- Paired axial CT (left) and PSMA PET (right), [18F]PSMA-1007 tracer
- PET matrix 256×256, 2.7 mm in-plane voxel size
- a rectangular region was set to black for de-identification
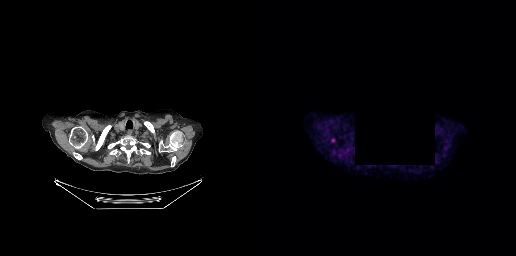
Findings: Coordinates are pixels of the whole 516×256 image, on the PET (right) panel. Small PSMA-avid focus (2 to 4 PET voxels across) near (center x, center y): (333, 140).